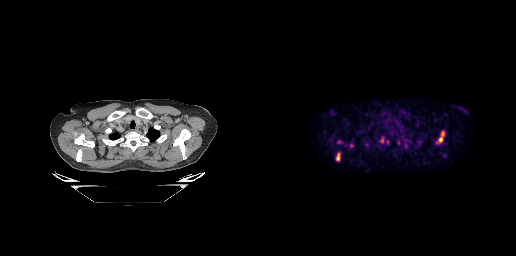
Coordinates are pixels of the whole 516×256 image, on the PET (right) panel. (showing 7 of 8 foci) PSMA-avid tumor lesion bounding boxes (x0,y0,x1,y1): [436,130,445,144] [335,152,340,161] [379,136,384,143] [337,141,341,143]. Small PSMA-avid foci (2 to 4 PET voxels across) near (center x, center y): (351, 145) (387, 141) (398, 142).